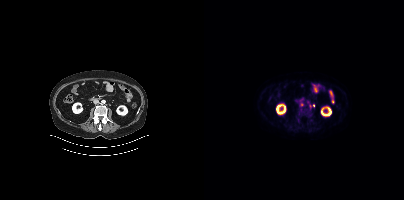
{"image_size":[404,200],"boxes_on":"pet_panel","coord_format":"x0,y0,x1,y1","partial":true,"lesion_bboxes":[],"small_foci_centers":[[313,105]],"modality":"PSMA PET/CT","view":"axial","tracer":"18F"}